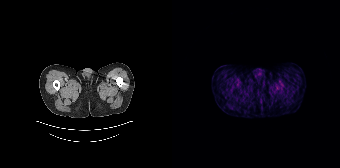
{"image_size":[340,168],"boxes_on":"pet_panel","coord_format":"x0,y0,x1,y1","psma_avid_lesions":false,"modality":"PSMA PET/CT","view":"axial","tracer":"68Ga-PSMA"}